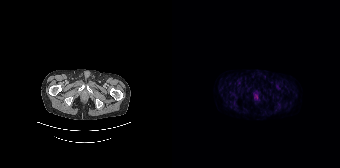
Findings: This slice has no annotated PSMA-avid lesion.
- Paired axial CT (left) and PSMA PET (right), 18F-PSMA tracer
- slice position z = -1650 mm
- PET matrix 168×168, 4.1 mm in-plane voxel size